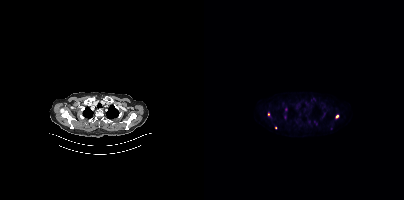
Coordinates are pixels of the whole 404×200 image, on the PET (right) panel. (showing 3 of 4 foci) Small PSMA-avid foci (2 to 4 PET voxels across) near (center x, center y): (268, 114) / (337, 116) / (275, 127). Paired axial CT (left) and PSMA PET (right), 18F tracer. Acquired on Siemens Biograph mCT Flow 20.